- Left: CT. Right: PSMA PET, same axial level, 18F tracer
- slice 80 of 395
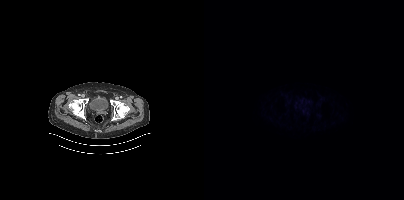
Findings: This slice has no annotated PSMA-avid lesion.